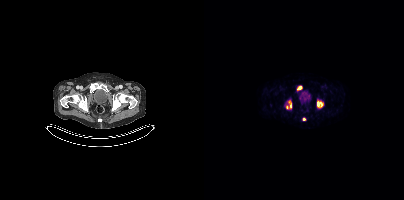
- Two-panel axial: CT | PSMA PET, [18F]PSMA-1007 tracer
Findings: Coordinates are pixels of the whole 404×200 image, on the PET (right) panel. PSMA-avid tumor lesion bounding boxes (x1, y1, x2, y2): x1=317 y1=101 x2=323 y2=107 / x1=289 y1=101 x2=291 y2=108 / x1=297 y1=86 x2=301 y2=89. Small PSMA-avid foci (2 to 4 PET voxels across) near (center x, center y): (287, 107) / (304, 119).